Technique: Two-panel axial: CT | PSMA PET, 18F tracer.
Note: De-identified by setting a box covering the face to black before release.
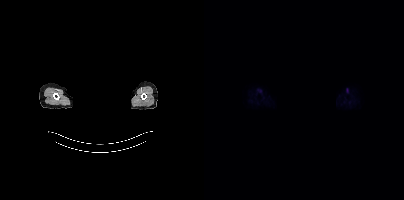
Findings: No PSMA-avid tumor lesions on this slice.